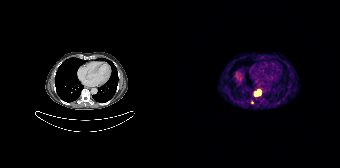
Coordinates are pixels of the whole 340×168 image, on the PET (right) panel. PSMA-avid tumor lesion bounding box (x0,y0,x1,y1): [254,90,260,95]. Small PSMA-avid focus (2 to 4 PET voxels across) near (center x, center y): (252, 102).
modality: PSMA PET/CT | tracer: [68Ga]Ga-PSMA-11 | view: axial | PET matrix: 168×168